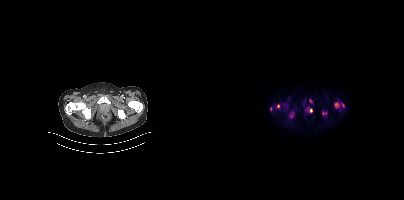
Left: CT. Right: PSMA PET, same axial level, 18F tracer. Slice 64 of 413.
Coordinates are pixels of the whole 404×200 image, on the PET (right) panel. PSMA-avid tumor lesion bounding boxes:
| # | x0 | y0 | x1 | y1 |
|---|---|---|---|---|
| 1 | 288 | 111 | 294 | 118 |
| 2 | 335 | 103 | 338 | 107 |
| 3 | 310 | 108 | 312 | 112 |
| 4 | 322 | 112 | 326 | 114 |
Small PSMA-avid foci (2 to 4 PET voxels across) near (center x, center y): (310, 100); (270, 108); (278, 106); (342, 105).